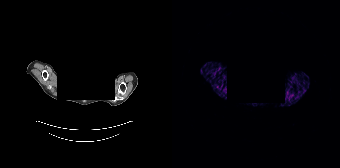
The head region is masked for de-identification. Paired axial CT (left) and PSMA PET (right), 68Ga-PSMA tracer. Slice position z = -1047 mm. PET matrix 168×168, 4.1 mm in-plane voxel size. Negative for PSMA-avid disease on this slice.